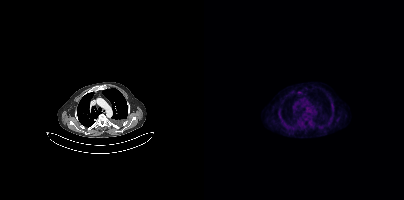
Technique: Paired axial CT (left) and PSMA PET (right), 18F-PSMA tracer. PET matrix 200×200, 4.1 mm in-plane voxel size.
Findings: This slice has no annotated PSMA-avid lesion.